Paired axial CT (left) and PSMA PET (right), 68Ga tracer.
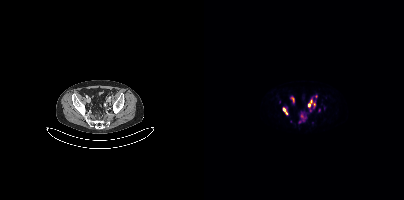
Coordinates are pixels of the whole 404×200 image, on the PET (right) panel. (showing 8 of 10 foci) PSMA-avid tumor lesion bounding boxes (x0, y0)-(x1, y1): (308, 99)-(312, 106) / (300, 113)-(304, 118) / (292, 97)-(294, 101). Small PSMA-avid foci (2 to 4 PET voxels across) near (center x, center y): (284, 109) / (310, 111) / (319, 110) / (316, 96) / (314, 104).